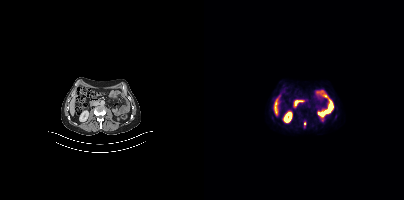
Coordinates are pixels of the whole 404×200 image, on the PET (right) panel. Small PSMA-avid focus (2 to 4 PET voxels across) near (center x, center y): (305, 123).
modality: PSMA PET/CT | tracer: 18F-PSMA | view: axial | PET matrix: 200×200